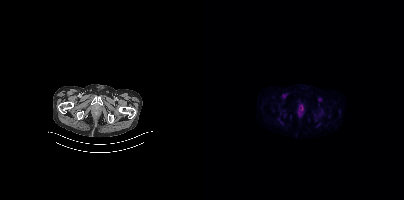
{"modality":"PSMA PET/CT","view":"axial","tracer":"18F-PSMA","image_size":[404,200],"boxes_on":"pet_panel","coord_format":"x0,y0,x1,y1","psma_avid_lesions":false}